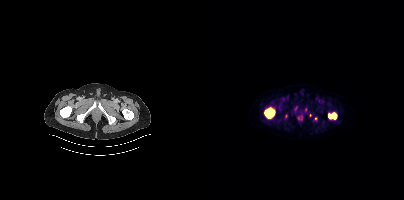
Findings: Coordinates are pixels of the whole 404×200 image, on the PET (right) panel. (showing 2 of 4 foci) PSMA-avid tumor lesion bounding boxes (x0, y0)-(x1, y1): (264, 108)-(274, 118) | (328, 112)-(336, 119).
Technique: Two-panel axial: CT | PSMA PET, [18F]PSMA-1007 tracer. slice 45 of 444. PET matrix 200×200, 4.1 mm in-plane voxel size.